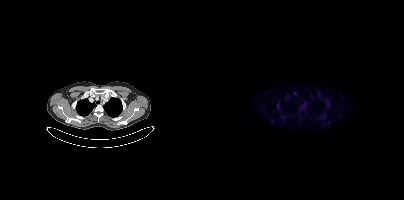
Coordinates are pixels of the whole 404×200 image, on the PET (right) panel. Small PSMA-avid focus (2 to 4 PET voxels across) near (center x, center y): (277, 105).